Left: CT. Right: PSMA PET, same axial level, 18F tracer.
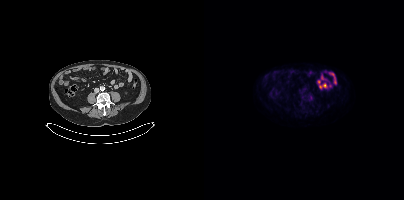
Coordinates are pixels of the whole 404×200 image, on the PET (right) panel. Small PSMA-avid focus (2 to 4 PET voxels across) near (center x, center y): (311, 97).